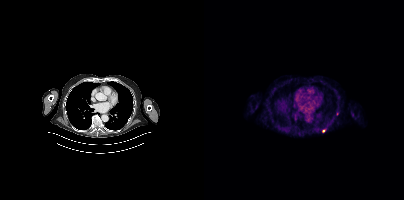
Findings: Coordinates are pixels of the whole 404×200 image, on the PET (right) panel. Small PSMA-avid focus (2 to 4 PET voxels across) near (center x, center y): (323, 130).
Technique: Two-panel axial: CT | PSMA PET, 18F tracer. acquired on Siemens Biograph mCT Flow 20. slice position z = -574 mm.